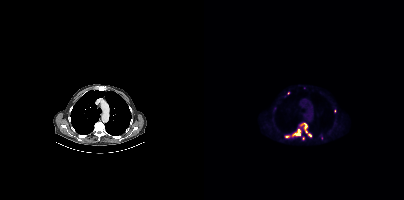
modality: PSMA PET/CT | tracer: 18F-PSMA | view: axial
Coordinates are pixels of the whole 404×200 image, on the PET (right) panel. (showing 6 of 9 foci) PSMA-avid tumor lesion bounding boxes (x1, y1, x2, y2): x1=303 y1=123 x2=307 y2=132 | x1=293 y1=133 x2=300 y2=135 | x1=285 y1=135 x2=289 y2=137. Small PSMA-avid foci (2 to 4 PET voxels across) near (center x, center y): (309, 134) | (298, 130) | (300, 124).